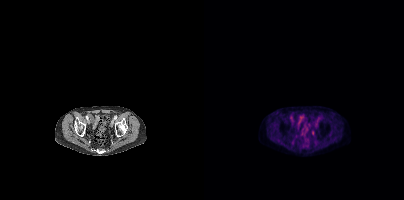
Findings: No PSMA-avid tumor lesions on this slice.
Technique: Paired axial CT (left) and PSMA PET (right), [18F]PSMA-1007 tracer. acquired on Siemens Biograph mCT Flow 20. slice 91 of 389. PET matrix 200×200, 4.1 mm in-plane voxel size.